modality: PSMA PET/CT | tracer: 18F | view: axial | PET matrix: 200×200
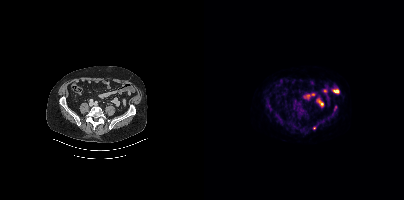
Coordinates are pixels of the whole 404×200 image, on the PET (right) panel. Small PSMA-avid foci (2 to 4 PET voxels across) near (center x, center y): (314, 128); (335, 106).